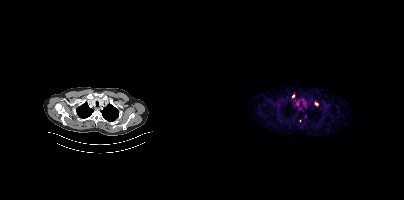
Findings: Only PSMA-avid lesion pieces thinner than 2 PET voxels on this slice (not listed).
Technique: Paired axial CT (left) and PSMA PET (right), [68Ga]Ga-PSMA-11 tracer. slice 296 of 373.